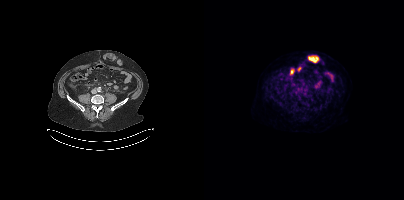
Coordinates are pixels of the whole 404×200 image, on the PET (right) panel. PSMA-avid tumor lesion bounding box (x0,y0,x1,y1): [303,90,307,95]. Paired axial CT (left) and PSMA PET (right), 18F-PSMA tracer. Acquired on Siemens Biograph mCT Flow 20. PET matrix 200×200, 4.1 mm in-plane voxel size.